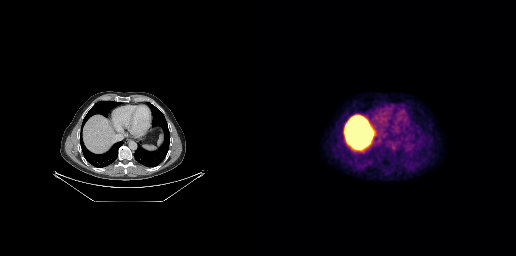
{"modality":"PSMA PET/CT","view":"axial","tracer":"18F-PSMA","image_size":[516,256],"boxes_on":"pet_panel","coord_format":"x0,y0,x1,y1","psma_avid_lesions":false}